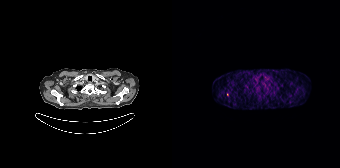
{"modality":"PSMA PET/CT","view":"axial","tracer":"68Ga","image_size":[340,168],"boxes_on":"pet_panel","coord_format":"x0,y0,x1,y1","lesion_bboxes":[],"small_foci_centers":[[227,94]]}